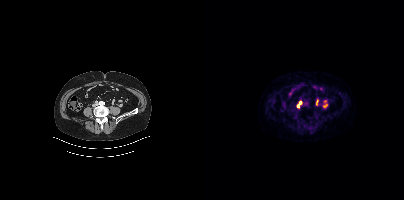
Technique: Paired axial CT (left) and PSMA PET (right), [18F]PSMA-1007 tracer. PET matrix 200×200, 4.1 mm in-plane voxel size.
Findings: Coordinates are pixels of the whole 404×200 image, on the PET (right) panel. Small PSMA-avid foci (2 to 4 PET voxels across) near (center x, center y): (300, 102) (298, 106).